Technique: Left: CT. Right: PSMA PET, same axial level, [18F]PSMA-1007 tracer.
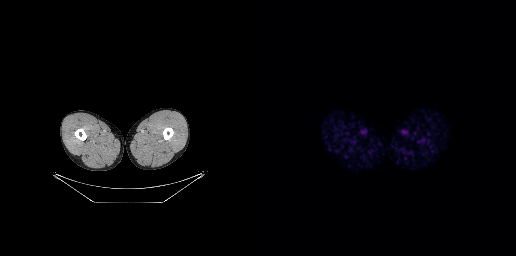
Findings: This slice has no annotated PSMA-avid lesion.